Paired axial CT (left) and PSMA PET (right), 18F tracer. Acquired on Siemens Biograph mCT Flow 20. Slice position z = -774 mm. PET matrix 200×200, 4.1 mm in-plane voxel size.
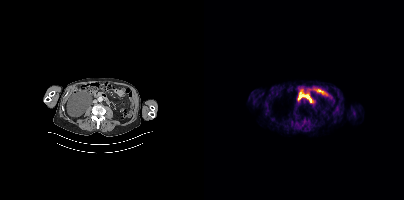
This slice has no annotated PSMA-avid lesion.